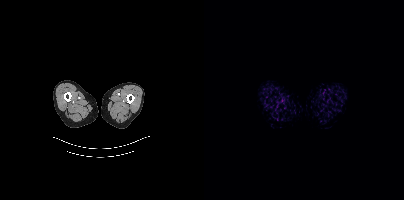
No PSMA-avid tumor lesions on this slice.